Two-panel axial: CT | PSMA PET, 18F-PSMA tracer. Acquired on Siemens Biograph mCT Flow 20. Slice position z = -494 mm. PET matrix 200×200, 4.1 mm in-plane voxel size.
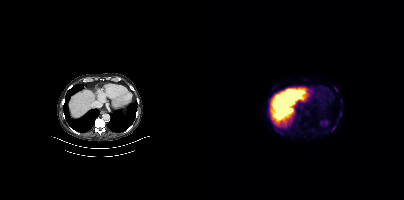
Coordinates are pixels of the whole 404×200 image, on the PET (right) panel. PSMA-avid tumor lesion bounding box (x0, y0)-(x1, y1): (331, 126)-(335, 130). Small PSMA-avid focus (2 to 4 PET voxels across) near (center x, center y): (340, 114).